Technique: Left: CT. Right: PSMA PET, same axial level, 18F-PSMA tracer. slice position z = -625 mm. PET matrix 256×256, 2.7 mm in-plane voxel size.
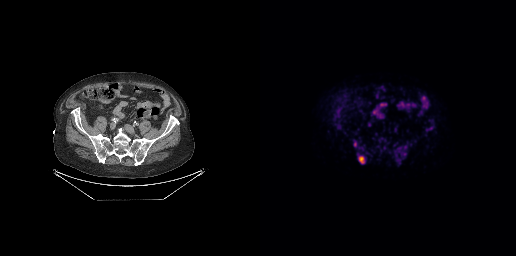
Findings: Coordinates are pixels of the whole 516×256 image, on the PET (right) panel. (showing 5 of 6 foci) PSMA-avid tumor lesion bounding boxes (x1, y1, x2, y2): x1=359 y1=156 x2=364 y2=163 | x1=337 y1=109 x2=339 y2=113. Small PSMA-avid foci (2 to 4 PET voxels across) near (center x, center y): (354, 144) | (404, 153) | (405, 146).